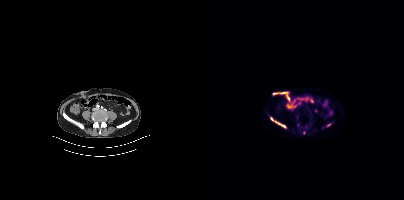
Coordinates are pixels of the whole 404×200 image, on the PET (right) panel. (showing 2 of 3 foci) PSMA-avid tumor lesion bounding box (x0, y0)-(x1, y1): (270, 117)-(286, 128). Small PSMA-avid focus (2 to 4 PET voxels across) near (center x, center y): (328, 125).